- Left: CT. Right: PSMA PET, same axial level, [18F]PSMA-1007 tracer
- acquired on Siemens Biograph mCT Flow 20
- slice 62 of 401
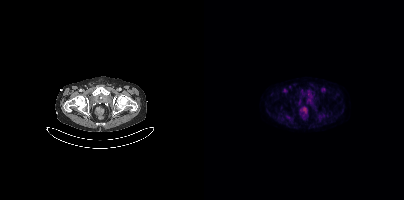
Findings: This slice has no annotated PSMA-avid lesion.